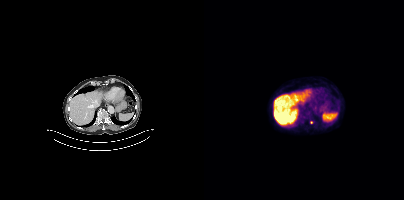
Coordinates are pixels of the whole 404×200 image, on the PET (right) panel. Small PSMA-avid focus (2 to 4 PET voxels across) near (center x, center y): (311, 122).